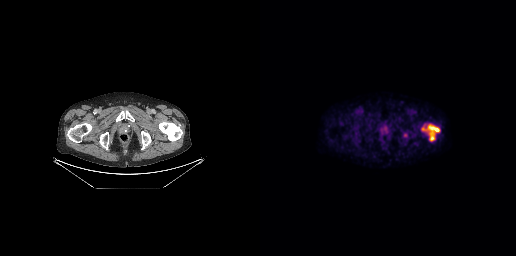
- Left: CT. Right: PSMA PET, same axial level, 18F-PSMA tracer
- PET matrix 256×256, 2.7 mm in-plane voxel size
Findings: Coordinates are pixels of the whole 516×256 image, on the PET (right) panel. PSMA-avid tumor lesion bounding box (x0,y0,x1,y1): [422,124,439,140].